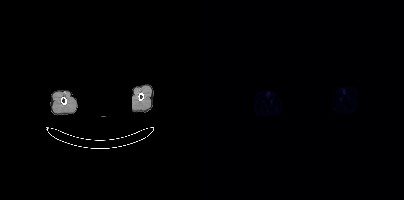
No tumor lesions annotated on this slice.
De-identified by setting a box covering the face to black before release.